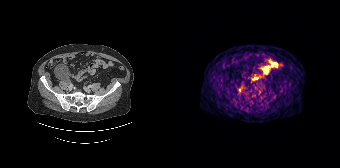
modality: PSMA PET/CT | tracer: [68Ga]Ga-PSMA-11 | view: axial | PET matrix: 168×168
Coordinates are pixels of the whole 340×168 image, on the PET (right) panel. PSMA-avid tumor lesion bounding box (x0,y0,x1,y1): [238,88,241,92].